Technique: Two-panel axial: CT | PSMA PET, 68Ga-PSMA tracer. slice 67 of 263.
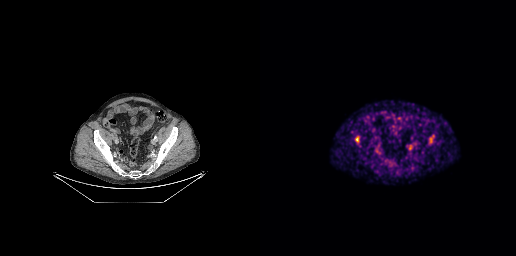
Findings: Coordinates are pixels of the whole 516×256 image, on the PET (right) panel. Small PSMA-avid focus (2 to 4 PET voxels across) near (center x, center y): (356, 139).